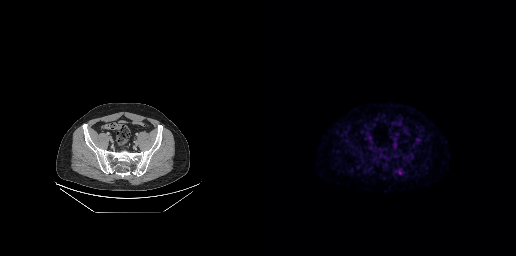
Two-panel axial: CT | PSMA PET, 18F tracer. PET matrix 256×256, 2.7 mm in-plane voxel size. Coordinates are pixels of the whole 516×256 image, on the PET (right) panel. PSMA-avid tumor lesion bounding box (x0,y0,x1,y1): [397,170,401,173].